Paired axial CT (left) and PSMA PET (right), 18F-PSMA tracer. PET matrix 200×200, 4.1 mm in-plane voxel size.
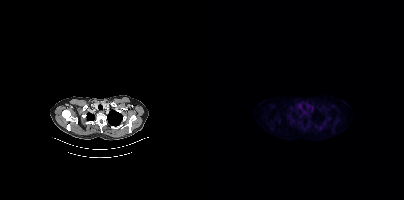
No tumor lesions annotated on this slice.